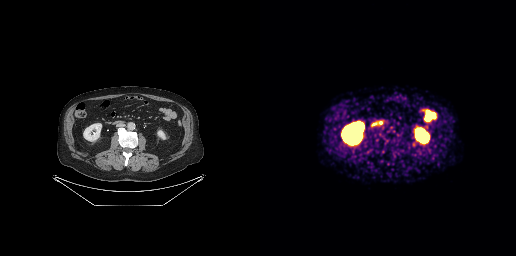
Left: CT. Right: PSMA PET, same axial level, 68Ga tracer. Acquired on GE Discovery 690. Slice position z = -680 mm. No PSMA-avid tumor lesions on this slice.